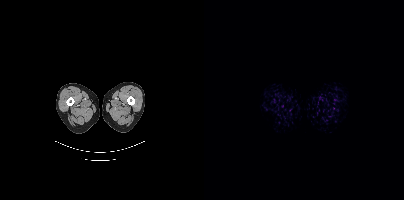
No tumor lesions annotated on this slice.